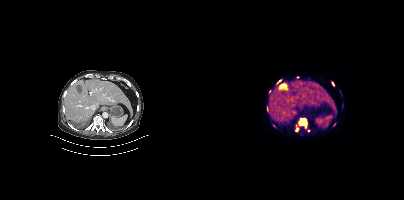
Coordinates are pixels of the whole 404×200 image, on the PET (right) panel. (showing 7 of 8 foci) PSMA-avid tumor lesion bounding boxes (x0, y0)-(x1, y1): (295, 118)-(307, 132); (332, 81)-(334, 86); (277, 80)-(281, 83). Small PSMA-avid foci (2 to 4 PET voxels across) near (center x, center y): (267, 108); (308, 130); (273, 125); (334, 124).
modality: PSMA PET/CT | tracer: [18F]PSMA-1007 | view: axial